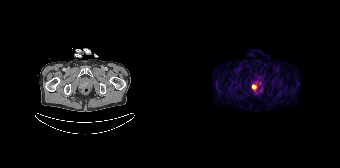
Findings: Coordinates are pixels of the whole 340×168 image, on the PET (right) panel. PSMA-avid tumor lesion bounding box (x0, y0)-(x1, y1): (252, 84)-(256, 89).
- Paired axial CT (left) and PSMA PET (right), 68Ga tracer
- slice 39 of 195